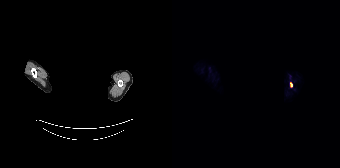
Coordinates are pixels of the whole 340×168 image, on the PET (right) panel. PSMA-avid tumor lesion bounding boxes:
| # | x0 | y0 | x1 | y1 |
|---|---|---|---|---|
| 1 | 290 | 82 | 292 | 87 |
Two-panel axial: CT | PSMA PET, [18F]PSMA-1007 tracer. Slice position z = -662 mm. PET matrix 168×168, 4.1 mm in-plane voxel size. An anonymization step blacked out a rectangle over the head in this scan.